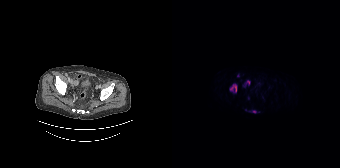
Findings: Coordinates are pixels of the whole 340×168 image, on the PET (right) panel. (showing 4 of 6 foci) PSMA-avid tumor lesion bounding boxes (x1, y1, x2, y2): x1=230 y1=84 x2=236 y2=92 / x1=243 y1=80 x2=250 y2=87 / x1=252 y1=110 x2=256 y2=112. Small PSMA-avid focus (2 to 4 PET voxels across) near (center x, center y): (237, 75).
- Paired axial CT (left) and PSMA PET (right), 18F tracer
- acquired on Siemens Biograph 64-4R TruePoint